Two-panel axial: CT | PSMA PET, [18F]PSMA-1007 tracer. Acquired on Siemens Biograph 64-4R TruePoint. Slice position z = -1222 mm. PET matrix 168×168, 4.1 mm in-plane voxel size.
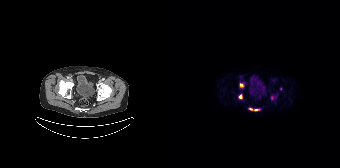
Coordinates are pixels of the whole 340×168 image, on the PET (right) panel. PSMA-avid tumor lesion bounding boxes (x1, y1, x2, y2): x1=240 y1=83 x2=243 y2=87 | x1=239 y1=94 x2=242 y2=98 | x1=254 y1=109 x2=259 y2=110. Small PSMA-avid focus (2 to 4 PET voxels across) near (center x, center y): (250, 109).